Privacy masking over the head, with the pixels inside a rectangle set to black.
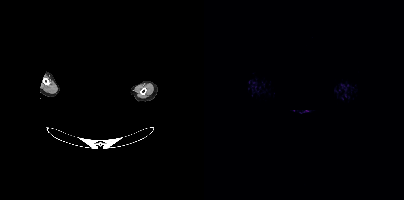
This slice has no annotated PSMA-avid lesion.